Left: CT. Right: PSMA PET, same axial level, [18F]PSMA-1007 tracer.
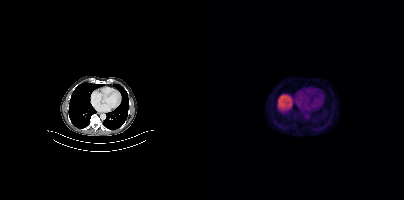
No PSMA-avid tumor lesions on this slice.